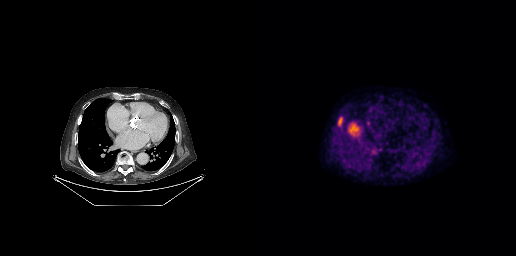
modality: PSMA PET/CT | tracer: 18F | view: axial
Coordinates are pixels of the whole 516×256 image, on the PET (right) panel. (showing 1 of 2 foci) PSMA-avid tumor lesion bounding box (x1, y1, x2, y2): x1=338 y1=117 x2=342 y2=126.